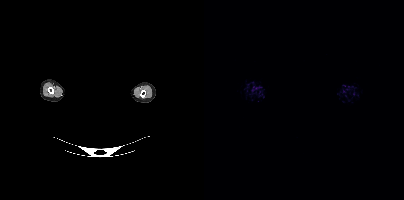
{"modality":"PSMA PET/CT","view":"axial","tracer":"18F-PSMA","image_size":[404,200],"boxes_on":"pet_panel","coord_format":"x0,y0,x1,y1","de-identification":"head region blanked (face removed)","psma_avid_lesions":false}